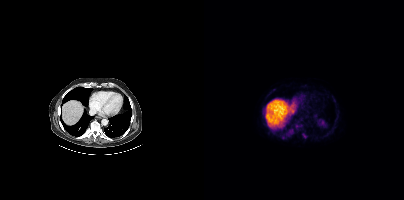
Left: CT. Right: PSMA PET, same axial level, 18F-PSMA tracer. Slice 352 of 508. Coordinates are pixels of the whole 404×200 image, on the PET (right) panel. PSMA-avid tumor lesion bounding boxes (x0,y0,x1,y1): [282,135,285,139] [303,134,306,138]. Small PSMA-avid focus (2 to 4 PET voxels across) near (center x, center y): (296, 126).